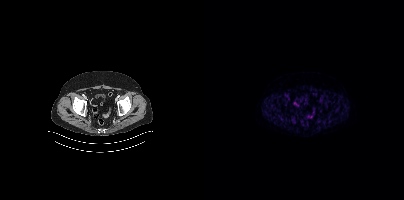
Findings: No PSMA-avid tumor lesions on this slice.
- Left: CT. Right: PSMA PET, same axial level, [18F]PSMA-1007 tracer
- slice 88 of 433